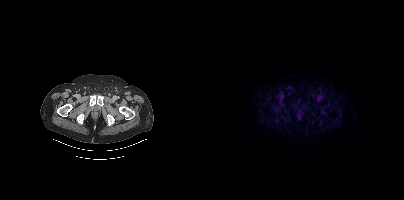
{"modality":"PSMA PET/CT","view":"axial","tracer":"18F","image_size":[404,200],"boxes_on":"pet_panel","coord_format":"x0,y0,x1,y1","psma_avid_lesions":false}